modality: PSMA PET/CT | tracer: [68Ga]Ga-PSMA-11 | view: axial | PET matrix: 168×168
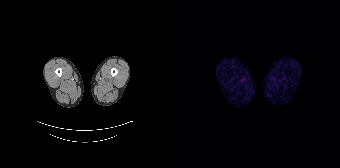
No PSMA-avid tumor lesions on this slice.